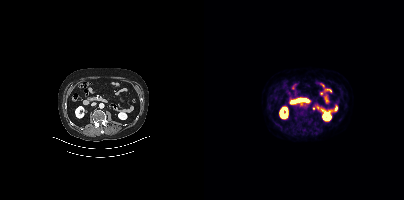
Coordinates are pixels of the whole 404×200 image, on the PET (right) panel. Small PSMA-avid focus (2 to 4 PET voxels across) near (center x, center y): (313, 108). Two-panel axial: CT | PSMA PET, 18F-PSMA tracer. Slice 203 of 454.